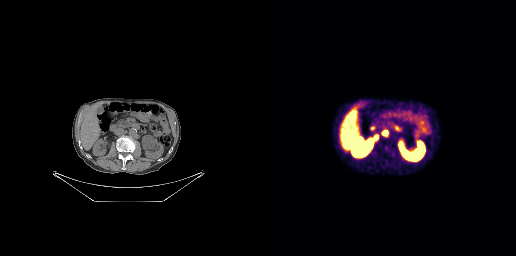
- Paired axial CT (left) and PSMA PET (right), 68Ga-PSMA tracer
- acquired on GE Discovery 690
Findings: Coordinates are pixels of the whole 516×256 image, on the PET (right) panel. PSMA-avid tumor lesion bounding box (x1, y1, x2, y2): x1=382 y1=130 x2=387 y2=135. Small PSMA-avid focus (2 to 4 PET voxels across) near (center x, center y): (376, 137).